Any black rectangle over the head is a privacy mask, not anatomy. Left: CT. Right: PSMA PET, same axial level, 68Ga-PSMA tracer. Acquired on GE Discovery 690. Slice 275 of 299. PET matrix 256×256, 2.7 mm in-plane voxel size.
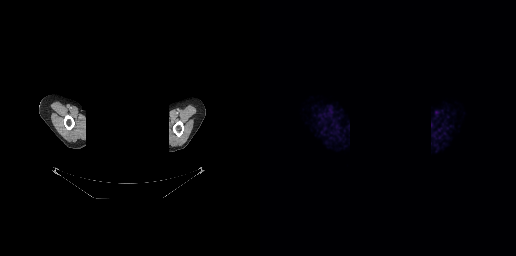
Negative for PSMA-avid disease on this slice.